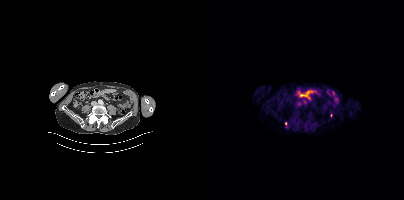
Findings: Coordinates are pixels of the whole 404×200 image, on the PET (right) panel. (showing 1 of 3 foci) Small PSMA-avid focus (2 to 4 PET voxels across) near (center x, center y): (285, 123).
Technique: Two-panel axial: CT | PSMA PET, [18F]PSMA-1007 tracer.